Two-panel axial: CT | PSMA PET, 18F-PSMA tracer.
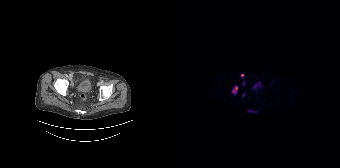
Coordinates are pixels of the whole 340×168 image, on the PET (right) panel. (showing 4 of 5 foci) PSMA-avid tumor lesion bounding boxes (x0, y0)-(x1, y1): (232, 86)-(237, 93); (241, 73)-(243, 77); (248, 110)-(253, 111). Small PSMA-avid focus (2 to 4 PET voxels across) near (center x, center y): (243, 83).